- a rectangular block over the head has been blanked out for de-identification
- Two-panel axial: CT | PSMA PET, 18F-PSMA tracer
- slice position z = -886 mm
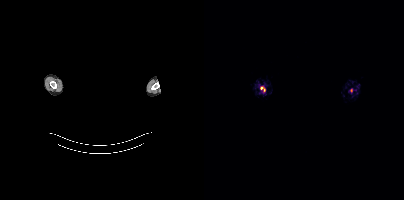
Findings: No tumor lesions annotated on this slice.